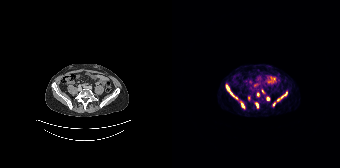
modality: PSMA PET/CT | tracer: 68Ga-PSMA | view: axial | PET matrix: 168×168
Coordinates are pixels of the whole 340×168 image, on the PET (right) panel. (showing 8 of 9 foci) PSMA-avid tumor lesion bounding boxes (x1, y1, x2, y2): x1=226 y1=85 x2=237 y2=98 / x1=278 y1=91 x2=287 y2=100 / x1=241 y1=102 x2=244 y2=108 / x1=256 y1=103 x2=258 y2=107. Small PSMA-avid foci (2 to 4 PET voxels across) near (center x, center y): (268, 98) / (273, 104) / (257, 94) / (248, 97).